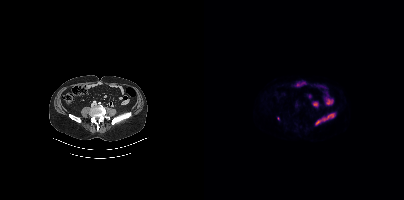
Findings: Coordinates are pixels of the whole 404×200 image, on the PET (right) panel. (showing 2 of 3 foci) PSMA-avid tumor lesion bounding boxes (x0, y0)-(x1, y1): (324, 113)-(334, 120); (316, 120)-(321, 124).
Technique: Two-panel axial: CT | PSMA PET, [18F]PSMA-1007 tracer. acquired on Siemens Biograph mCT Flow 20. PET matrix 200×200, 4.1 mm in-plane voxel size.